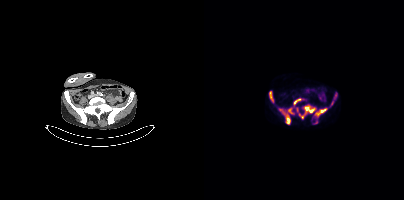
{"modality":"PSMA PET/CT","view":"axial","tracer":"18F","image_size":[404,200],"boxes_on":"pet_panel","coord_format":"x0,y0,x1,y1","partial":true,"lesion_bboxes":[[299,105,315,118],[278,108,290,124],[313,109,320,118],[269,91,274,103],[330,92,337,106],[293,98,301,105],[288,108,293,113],[323,108,327,110],[314,120,317,124]]}